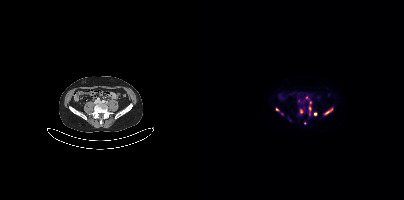
Findings: Coordinates are pixels of the whole 404×200 image, on the PET (right) panel. (showing 10 of 11 foci) PSMA-avid tumor lesion bounding boxes (x0,y0,x1,y1): [324,107,333,114]; [309,106,311,110]; [300,109,302,113]. Small PSMA-avid foci (2 to 4 PET voxels across) near (center x, center y): (281, 113); (310, 102); (307, 97); (277, 109); (309, 114); (315, 113); (298, 100).
- Two-panel axial: CT | PSMA PET, 18F tracer
- PET matrix 200×200, 4.1 mm in-plane voxel size